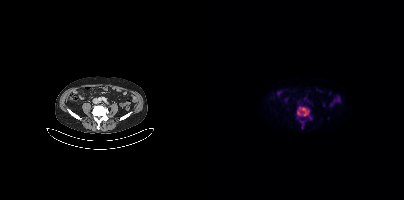
modality: PSMA PET/CT | tracer: 18F | view: axial
Coordinates are pixels of the whole 404×200 image, on the PET (right) panel. (showing 1 of 3 foci) PSMA-avid tumor lesion bounding box (x0,y0,x1,y1): [297,106,311,119].